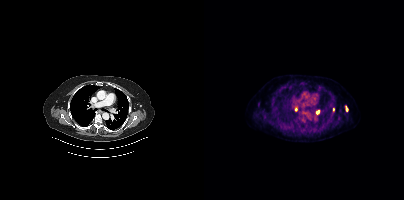
Left: CT. Right: PSMA PET, same axial level, 18F-PSMA tracer. PET matrix 200×200, 4.1 mm in-plane voxel size. Coordinates are pixels of the whole 404×200 image, on the PET (right) panel. PSMA-avid tumor lesion bounding boxes (x0,y0,x1,y1): [316,110,319,114]; [346,106,347,110]. Small PSMA-avid foci (2 to 4 PET voxels across) near (center x, center y): (296, 109); (333, 109).